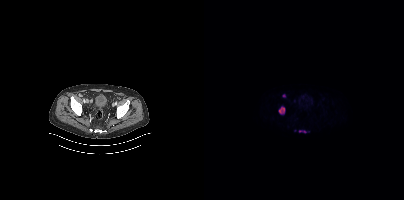
{"image_size":[404,200],"boxes_on":"pet_panel","coord_format":"x0,y0,x1,y1","lesion_bboxes":[[279,107,284,113],[299,130,306,132]],"small_foci_centers":[[284,95]],"modality":"PSMA PET/CT","view":"axial","tracer":"[18F]PSMA-1007"}